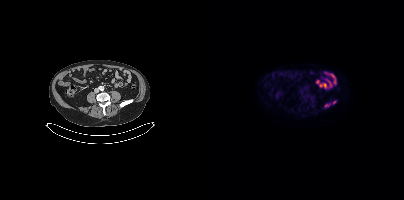
Coordinates are pixels of the whole 404×200 image, on the PET (right) panel. PSMA-avid tumor lesion bounding box (x0, y0)-(x1, y1): (325, 104)-(329, 107). Small PSMA-avid focus (2 to 4 PET voxels across) near (center x, center y): (334, 102). Left: CT. Right: PSMA PET, same axial level, 18F-PSMA tracer. Acquired on Siemens Biograph mCT Flow 20. Slice position z = -757 mm. PET matrix 200×200, 4.1 mm in-plane voxel size.